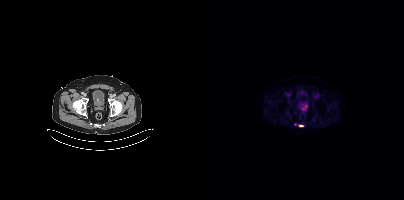
Technique: Two-panel axial: CT | PSMA PET, [18F]PSMA-1007 tracer.
Findings: Coordinates are pixels of the whole 404×200 image, on the PET (right) panel. (showing 1 of 2 foci) PSMA-avid tumor lesion bounding box (x1, y1, x2, y2): x1=299 y1=125 x2=303 y2=126.